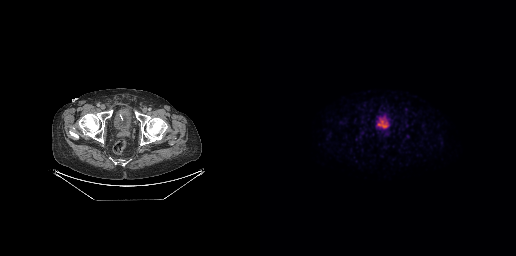
Negative for PSMA-avid disease on this slice.